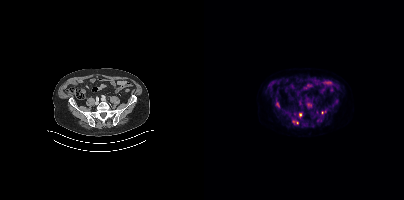
Left: CT. Right: PSMA PET, same axial level, [18F]PSMA-1007 tracer. Coordinates are pixels of the whole 404×200 image, on the PET (right) panel. (showing 6 of 8 foci) Small PSMA-avid foci (2 to 4 PET voxels across) near (center x, center y): (300, 114) | (309, 104) | (322, 112) | (278, 104) | (317, 120) | (297, 122).